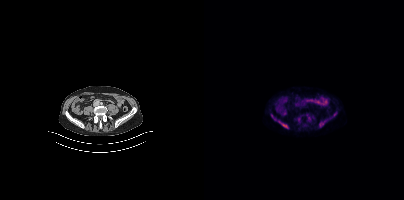
Coordinates are pixels of the whole 404×200 image, on the PET (right) panel. (showing 2 of 5 foci) PSMA-avid tumor lesion bounding boxes (x0, y0)-(x1, y1): (319, 120)-(326, 127); (278, 121)-(288, 128).
modality: PSMA PET/CT | tracer: [18F]PSMA-1007 | view: axial